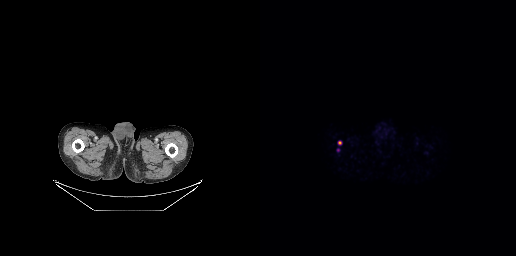
{"image_size":[516,256],"boxes_on":"pet_panel","coord_format":"x0,y0,x1,y1","partial":true,"lesion_bboxes":[],"small_foci_centers":[[339,142]],"modality":"PSMA PET/CT","view":"axial","tracer":"[68Ga]Ga-PSMA-11"}